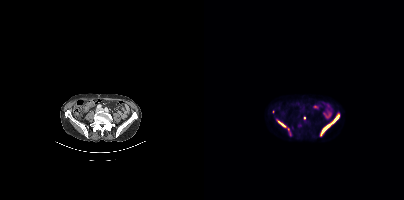
Findings: Coordinates are pixels of the whole 404×200 image, on the PET (right) panel. (showing 4 of 6 foci) PSMA-avid tumor lesion bounding boxes (x0,y0,x1,y1): [321,115,339,135], [278,121,285,127]. Small PSMA-avid foci (2 to 4 PET voxels across) near (center x, center y): (304, 117), (289, 133).
- Left: CT. Right: PSMA PET, same axial level, 18F tracer
- acquired on Siemens Biograph mCT Flow 20
- PET matrix 200×200, 4.1 mm in-plane voxel size